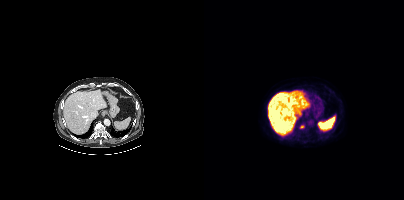
modality: PSMA PET/CT | tracer: [18F]PSMA-1007 | view: axial | PET matrix: 200×200
Coordinates are pixels of the whole 404×200 image, on the PET (right) panel. Small PSMA-avid focus (2 to 4 PET voxels across) near (center x, center y): (301, 126).